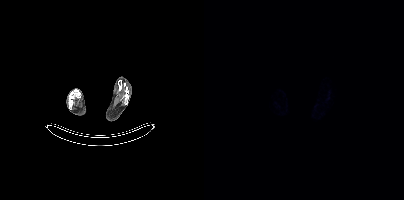
Negative for PSMA-avid disease on this slice.